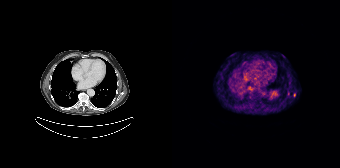
Two-panel axial: CT | PSMA PET, 68Ga-PSMA tracer. Coordinates are pixels of the whole 340×168 image, on the PET (right) panel. (showing 1 of 2 foci) Small PSMA-avid focus (2 to 4 PET voxels across) near (center x, center y): (294, 94).